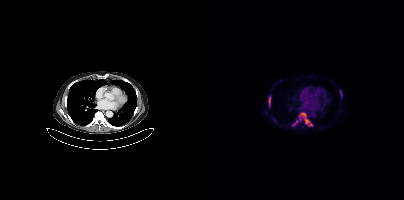
Left: CT. Right: PSMA PET, same axial level, 18F tracer. Acquired on Siemens Biograph mCT Flow 20. Slice position z = -596 mm. PET matrix 200×200, 4.1 mm in-plane voxel size. Coordinates are pixels of the whole 404×200 image, on the PET (right) panel. PSMA-avid tumor lesion bounding boxes (x0, y0)-(x1, y1): (299, 113)-(312, 125) / (268, 96)-(270, 106) / (292, 120)-(297, 126) / (340, 90)-(342, 97).